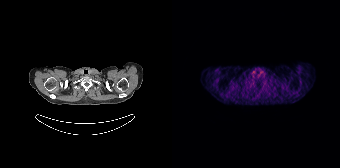
Left: CT. Right: PSMA PET, same axial level, 68Ga-PSMA tracer. Acquired on Siemens Biograph 64-4R TruePoint. This slice has no annotated PSMA-avid lesion.